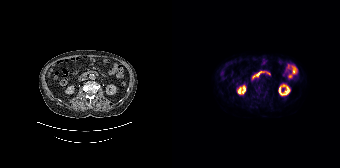
modality: PSMA PET/CT | tracer: 18F-PSMA | view: axial
No tumor lesions annotated on this slice.